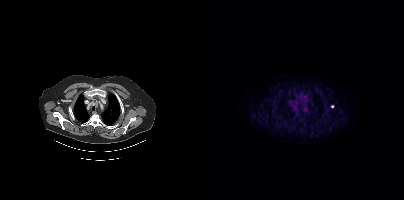
Coordinates are pixels of the whole 404×200 image, on the PET (right) panel. Small PSMA-avid focus (2 to 4 PET voxels across) near (center x, center y): (332, 106). Paired axial CT (left) and PSMA PET (right), 18F tracer. Acquired on Siemens Biograph mCT Flow 20. Slice 342 of 435. PET matrix 200×200, 4.1 mm in-plane voxel size.